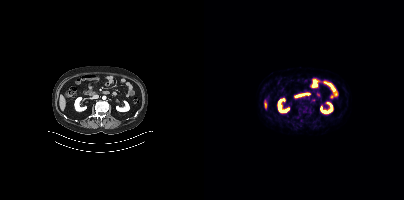
No PSMA-avid tumor lesions on this slice.